Technique: Two-panel axial: CT | PSMA PET, [68Ga]Ga-PSMA-11 tracer. PET matrix 200×200, 4.1 mm in-plane voxel size.
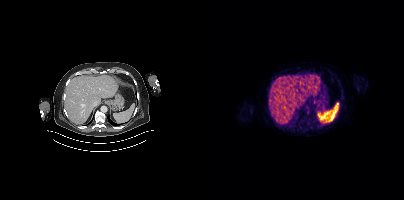
Findings: No PSMA-avid tumor lesions on this slice.